modality: PSMA PET/CT | tracer: 68Ga-PSMA | view: axial
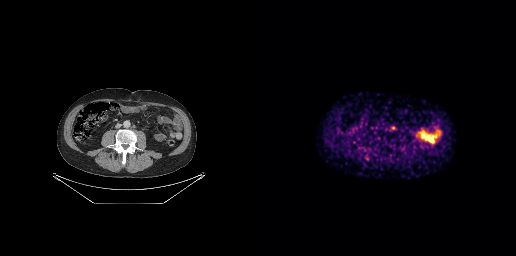
Coordinates are pixels of the whole 516×256 image, on the PET (right) panel. PSMA-avid tumor lesion bounding box (x1, y1, x2, y2): x1=390 y1=126 x2=396 y2=130.